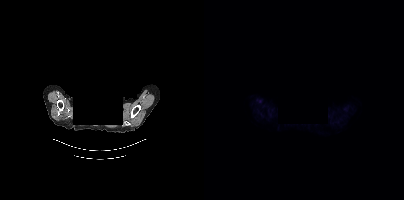
Findings: Negative for PSMA-avid disease on this slice.
Technique: Two-panel axial: CT | PSMA PET, 18F tracer. slice position z = -396 mm. PET matrix 200×200, 4.1 mm in-plane voxel size.
Note: The head region is masked for de-identification.